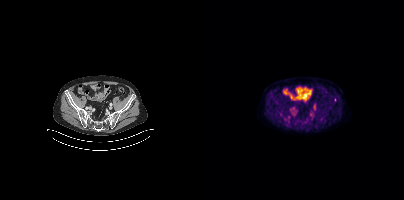
No PSMA-avid tumor lesions on this slice.